Left: CT. Right: PSMA PET, same axial level, 18F-PSMA tracer. Acquired on Siemens Biograph mCT Flow 20. Slice position z = -1321 mm.
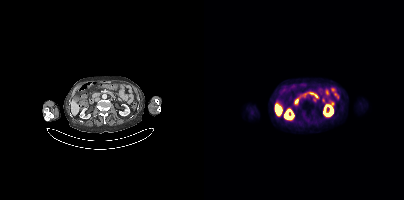
Negative for PSMA-avid disease on this slice.